Left: CT. Right: PSMA PET, same axial level, 68Ga tracer. Acquired on GE Discovery 690. Slice 212 of 263.
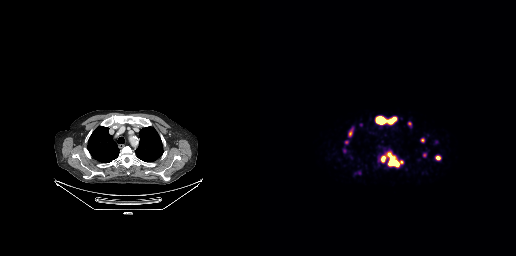
Coordinates are pixels of the whole 516×256 image, on the PET (right) panel. (showing 7 of 8 foci) PSMA-avid tumor lesion bounding boxes (x0, y0)-(x1, y1): (389, 154)-(402, 165); (376, 117)-(385, 123); (388, 118)-(395, 123); (421, 138)-(424, 142). Small PSMA-avid foci (2 to 4 PET voxels across) near (center x, center y): (383, 158); (437, 158); (409, 123).